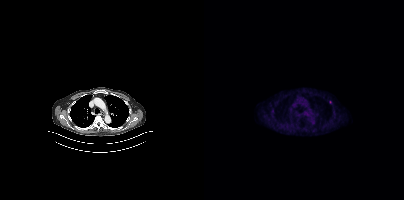
{"image_size":[404,200],"boxes_on":"pet_panel","coord_format":"x0,y0,x1,y1","partial":true,"lesion_bboxes":[],"small_foci_centers":[[272,111]],"modality":"PSMA PET/CT","view":"axial","tracer":"18F"}